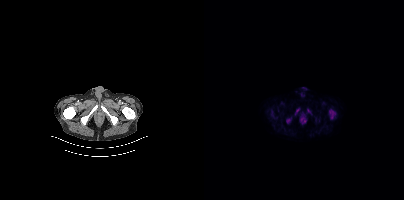
{"modality":"PSMA PET/CT","view":"axial","tracer":"[18F]PSMA-1007","image_size":[404,200],"boxes_on":"pet_panel","coord_format":"x0,y0,x1,y1","lesion_bboxes":[[329,109,336,119],[286,118,291,123],[295,108,299,114]]}